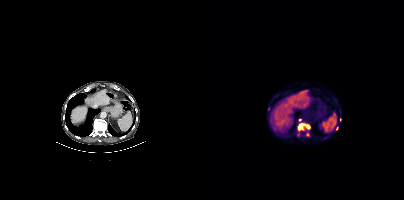
- Left: CT. Right: PSMA PET, same axial level, 18F tracer
- slice position z = -101 mm
Findings: Coordinates are pixels of the whole 404×200 image, on the PET (right) panel. PSMA-avid tumor lesion bounding boxes (x1, y1, x2, y2): x1=298 y1=124 x2=309 y2=130; x1=297 y1=132 x2=299 y2=136. Small PSMA-avid foci (2 to 4 PET voxels across) near (center x, center y): (307, 134); (268, 108); (300, 119); (340, 119); (336, 128).